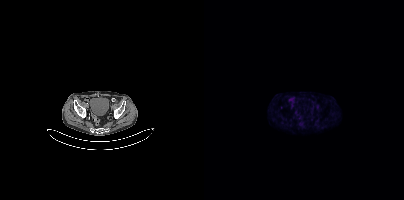
Paired axial CT (left) and PSMA PET (right), 18F tracer. Slice position z = -930 mm. PET matrix 200×200, 4.1 mm in-plane voxel size. This slice has no annotated PSMA-avid lesion.